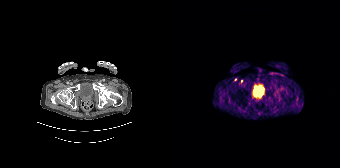
Coordinates are pixels of the whole 340×168 image, on the PET (right) panel. (showing 1 of 2 foci) Small PSMA-avid focus (2 to 4 PET voxels across) near (center x, center y): (241, 81).
modality: PSMA PET/CT | tracer: 68Ga | view: axial | PET matrix: 168×168